Two-panel axial: CT | PSMA PET, 18F-PSMA tracer. PET matrix 200×200, 4.1 mm in-plane voxel size.
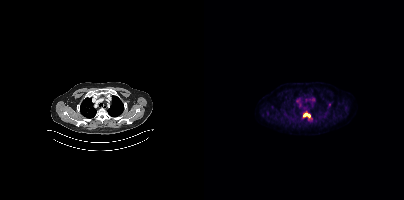
Coordinates are pixels of the whole 404×200 image, on the PET (right) panel. PSMA-avid tumor lesion bounding boxes:
| # | x0 | y0 | x1 | y1 |
|---|---|---|---|---|
| 1 | 303 | 113 | 311 | 119 |
Small PSMA-avid focus (2 to 4 PET voxels across) near (center x, center y): (329, 104).